Privacy masking over the head, with the pixels inside a rectangle set to black. Paired axial CT (left) and PSMA PET (right), [68Ga]Ga-PSMA-11 tracer. Acquired on GE Discovery 690. PET matrix 256×256, 2.7 mm in-plane voxel size.
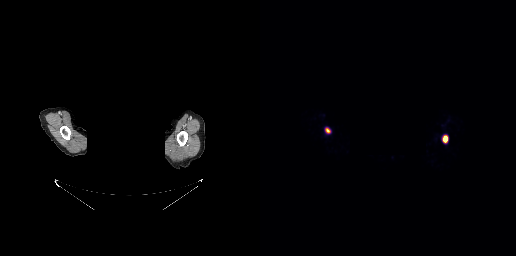
Coordinates are pixels of the whole 516×256 image, on the PET (right) panel. PSMA-avid tumor lesion bounding boxes:
| # | x0 | y0 | x1 | y1 |
|---|---|---|---|---|
| 1 | 443 | 136 | 447 | 142 |
| 2 | 325 | 128 | 330 | 133 |